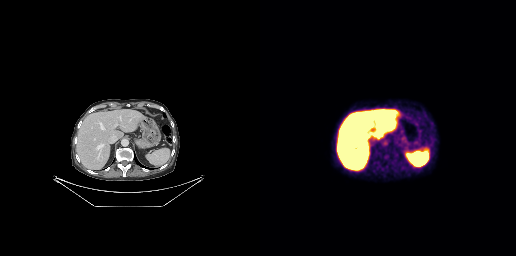
Technique: Paired axial CT (left) and PSMA PET (right), [18F]PSMA-1007 tracer. PET matrix 256×256, 2.7 mm in-plane voxel size.
Findings: Coordinates are pixels of the whole 516×256 image, on the PET (right) panel. Small PSMA-avid focus (2 to 4 PET voxels across) near (center x, center y): (385, 156).